Paired axial CT (left) and PSMA PET (right), 18F tracer. Acquired on Siemens Biograph mCT Flow 20.
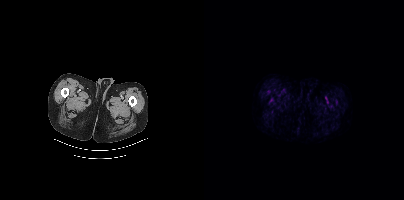
No tumor lesions annotated on this slice.